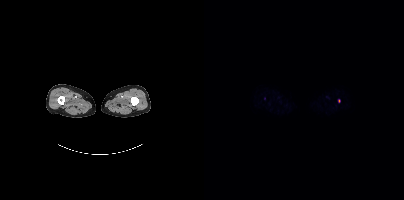
Two-panel axial: CT | PSMA PET, [18F]PSMA-1007 tracer. PET matrix 200×200, 4.1 mm in-plane voxel size. Coordinates are pixels of the whole 404×200 image, on the PET (right) panel. Small PSMA-avid focus (2 to 4 PET voxels across) near (center x, center y): (338, 101).